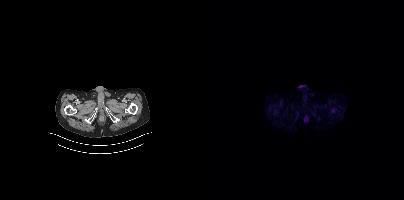
{"modality":"PSMA PET/CT","view":"axial","tracer":"[18F]PSMA-1007","image_size":[404,200],"boxes_on":"pet_panel","coord_format":"x0,y0,x1,y1","psma_avid_lesions":false}